modality: PSMA PET/CT | tracer: [18F]PSMA-1007 | view: axial | PET matrix: 200×200
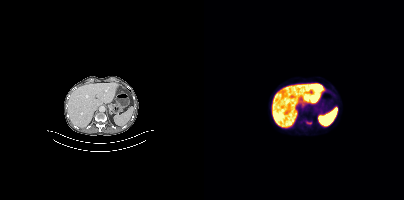
Coordinates are pixels of the whole 404×200 image, on the PET (right) panel. PSMA-avid tumor lesion bounding box (x0,y0,x1,y1): [306,122,311,124].